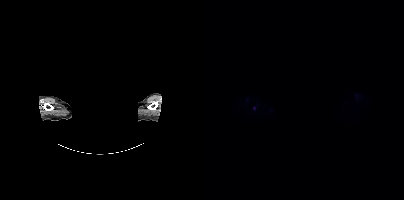
{"modality":"PSMA PET/CT","view":"axial","tracer":"18F","image_size":[404,200],"boxes_on":"pet_panel","coord_format":"x0,y0,x1,y1","de-identification":"head region blacked out before release","lesion_bboxes":[],"small_foci_centers":[[253,107]]}